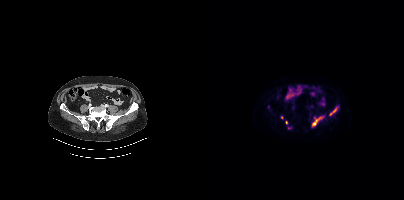
- Left: CT. Right: PSMA PET, same axial level, 18F-PSMA tracer
Findings: Coordinates are pixels of the whole 404×200 image, on the PET (right) panel. (showing 5 of 7 foci) PSMA-avid tumor lesion bounding boxes (x0,y0,x1,y1): [312,115,324,126] [329,106,338,115]. Small PSMA-avid foci (2 to 4 PET voxels across) near (center x, center y): (286, 122) (268, 106) (281, 117).